- Two-panel axial: CT | PSMA PET, 18F-PSMA tracer
- acquired on Siemens Biograph mCT Flow 20
- slice position z = -791 mm
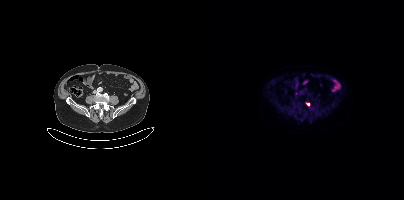
Findings: Coordinates are pixels of the whole 404×200 image, on the PET (right) panel. Small PSMA-avid focus (2 to 4 PET voxels across) near (center x, center y): (308, 104).